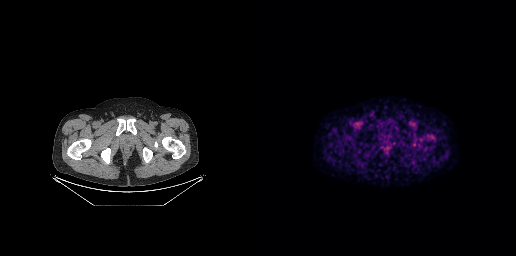
Negative for PSMA-avid disease on this slice.